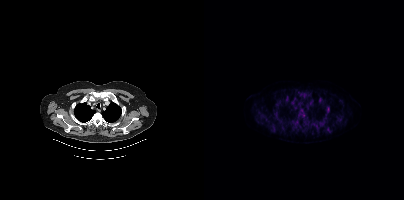
{"modality":"PSMA PET/CT","view":"axial","tracer":"[18F]PSMA-1007","image_size":[404,200],"boxes_on":"pet_panel","coord_format":"x0,y0,x1,y1","partial":true,"lesion_bboxes":[[297,91,306,97],[299,112,303,120],[326,105,329,112],[319,121,323,125],[274,110,277,116],[285,97,289,100]],"small_foci_centers":[[328,129],[320,99],[263,116],[279,100],[279,119],[270,130]]}